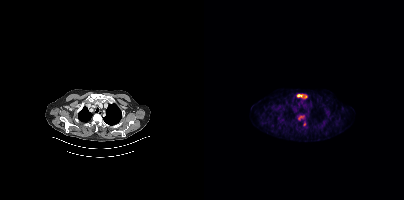
Findings: Coordinates are pixels of the whole 404×200 image, on the PET (right) panel. PSMA-avid tumor lesion bounding boxes (x0,y0,x1,y1): [297,94,307,98]; [298,115,304,120]. Small PSMA-avid focus (2 to 4 PET voxels across) near (center x, center y): (304, 123).
Technique: Left: CT. Right: PSMA PET, same axial level, [18F]PSMA-1007 tracer. slice 319 of 427.